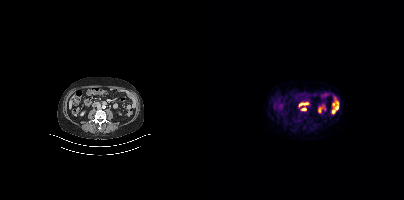
Two-panel axial: CT | PSMA PET, [18F]PSMA-1007 tracer. Acquired on Siemens Biograph mCT Flow 20. Slice position z = -734 mm.
Coordinates are pixels of the whole 404×200 image, on the PET (right) panel. PSMA-avid tumor lesion bounding boxes:
| # | x0 | y0 | x1 | y1 |
|---|---|---|---|---|
| 1 | 300 | 107 | 306 | 111 |